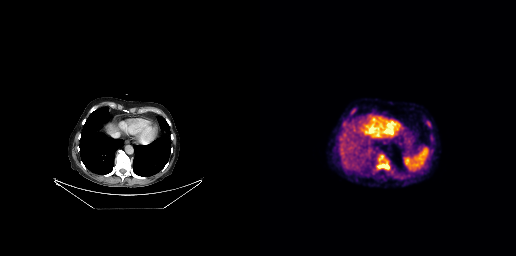
Left: CT. Right: PSMA PET, same axial level, 18F tracer. Slice 157 of 263. Coordinates are pixels of the whole 516×256 image, on the PET (right) panel. PSMA-avid tumor lesion bounding boxes (x1, y1, x2, y2): x1=377 y1=161 x2=389 y2=169 | x1=379 y1=155 x2=383 y2=161 | x1=426 y1=121 x2=430 y2=127. Small PSMA-avid focus (2 to 4 PET voxels across) near (center x, center y): (431, 136).